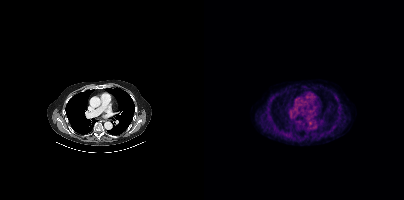
Findings: No tumor lesions annotated on this slice.
Technique: Left: CT. Right: PSMA PET, same axial level, 18F tracer. slice 279 of 403.